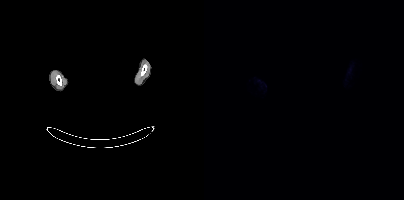
{"image_size":[404,200],"boxes_on":"pet_panel","coord_format":"x0,y0,x1,y1","psma_avid_lesions":false,"redaction":"facial region redacted","modality":"PSMA PET/CT","view":"axial","tracer":"18F"}